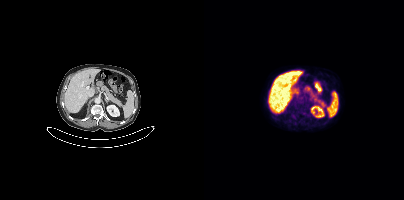
Technique: Two-panel axial: CT | PSMA PET, 18F-PSMA tracer. acquired on Siemens Biograph mCT Flow 20.
Findings: Only PSMA-avid lesion pieces thinner than 2 PET voxels on this slice (not listed).